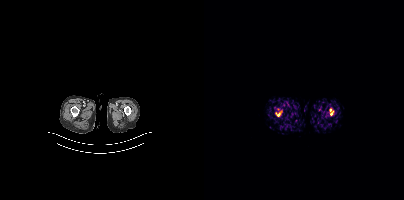
Negative for PSMA-avid disease on this slice. Paired axial CT (left) and PSMA PET (right), [18F]PSMA-1007 tracer. Acquired on Siemens Biograph mCT Flow 20. Slice 1 of 367.